Left: CT. Right: PSMA PET, same axial level, 68Ga-PSMA tracer. PET matrix 200×200, 4.1 mm in-plane voxel size.
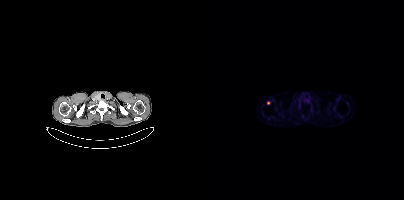
Coordinates are pixels of the whole 404×200 image, on the PET (right) panel. Small PSMA-avid focus (2 to 4 PET voxels across) near (center x, center y): (268, 103).